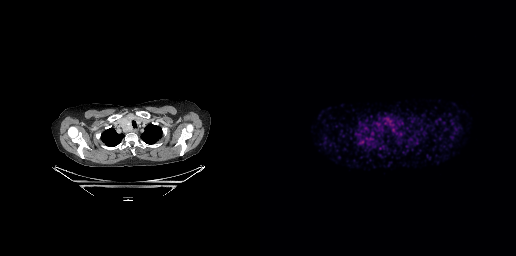
Findings: This slice has no annotated PSMA-avid lesion.
- Paired axial CT (left) and PSMA PET (right), 68Ga-PSMA tracer
- slice 256 of 299